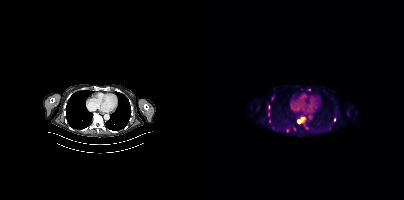
Coordinates are pixels of the whole 404×200 image, on the PET (right) panel. (showing 4 of 7 foci) PSMA-avid tumor lesion bounding boxes (x1, y1, x2, y2): x1=298 y1=118 x2=304 y2=123 | x1=268 y1=112 x2=269 y2=116. Small PSMA-avid foci (2 to 4 PET voxels across) near (center x, center y): (334, 119) | (269, 121). Two-panel axial: CT | PSMA PET, 18F tracer. Slice position z = -571 mm. PET matrix 200×200, 4.1 mm in-plane voxel size.